Two-panel axial: CT | PSMA PET, 18F tracer. Acquired on Siemens Biograph mCT Flow 20. PET matrix 200×200, 4.1 mm in-plane voxel size.
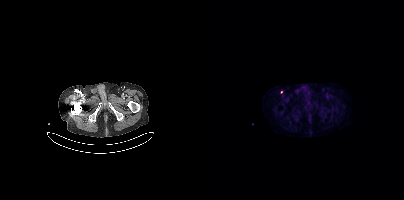
Coordinates are pixels of the whole 404×200 image, on the PET (right) panel. Small PSMA-avid focus (2 to 4 PET voxels across) near (center x, center y): (281, 91).